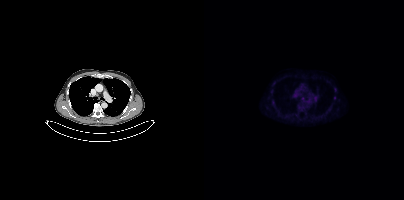
Findings: Coordinates are pixels of the whole 404×200 image, on the PET (right) panel. Small PSMA-avid focus (2 to 4 PET voxels across) near (center x, center y): (302, 98).
- Left: CT. Right: PSMA PET, same axial level, [18F]PSMA-1007 tracer
- slice 292 of 409
- PET matrix 200×200, 4.1 mm in-plane voxel size